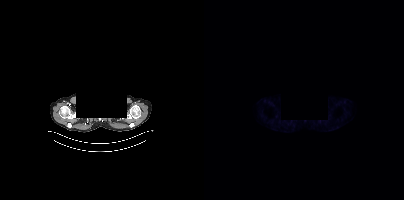
The face region was removed for patient privacy by blanking a rectangle over the head.
No PSMA-avid tumor lesions on this slice.